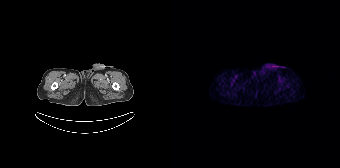
{"modality":"PSMA PET/CT","view":"axial","tracer":"[68Ga]Ga-PSMA-11","image_size":[340,168],"boxes_on":"pet_panel","coord_format":"x0,y0,x1,y1","psma_avid_lesions":false}